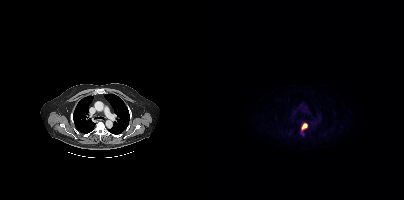
Coordinates are pixels of the whole 404×200 image, on the PET (right) panel. PSMA-avid tumor lesion bounding box (x1, y1, x2, y2): x1=301 y1=123 x2=307 y2=130.
modality: PSMA PET/CT | tracer: 18F | view: axial | PET matrix: 200×200